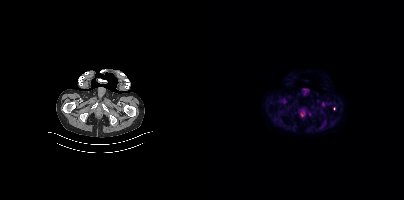
{"modality":"PSMA PET/CT","view":"axial","tracer":"[18F]PSMA-1007","image_size":[404,200],"boxes_on":"pet_panel","coord_format":"x0,y0,x1,y1","lesion_bboxes":[],"small_foci_centers":[[334,108]]}